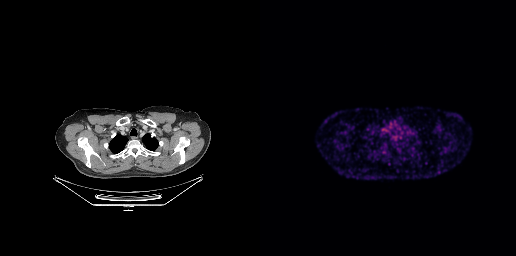
Left: CT. Right: PSMA PET, same axial level, 68Ga tracer. Slice position z = -374 mm. PET matrix 256×256, 2.7 mm in-plane voxel size. No tumor lesions annotated on this slice.